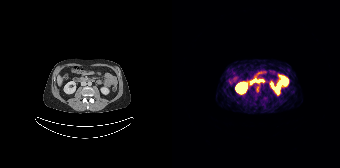
Only PSMA-avid lesion pieces thinner than 2 PET voxels on this slice (not listed).
modality: PSMA PET/CT | tracer: 68Ga-PSMA | view: axial